Two-panel axial: CT | PSMA PET, [18F]PSMA-1007 tracer. Acquired on Siemens Biograph mCT Flow 20. Slice 12 of 387.
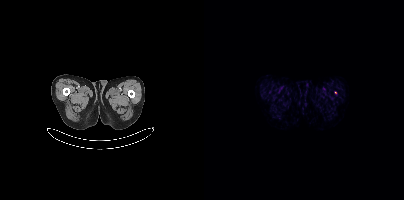
Coordinates are pixels of the whole 404×200 image, on the PET (right) panel. Small PSMA-avid focus (2 to 4 PET voxels across) near (center x, center y): (335, 92).